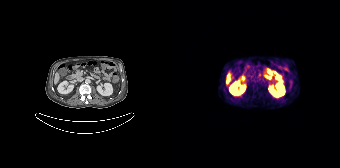
modality: PSMA PET/CT | tracer: 68Ga | view: axial
No tumor lesions annotated on this slice.